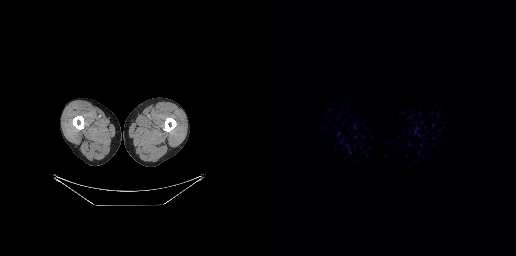
Findings: No tumor lesions annotated on this slice.
- Paired axial CT (left) and PSMA PET (right), 18F-PSMA tracer
- PET matrix 256×256, 2.7 mm in-plane voxel size